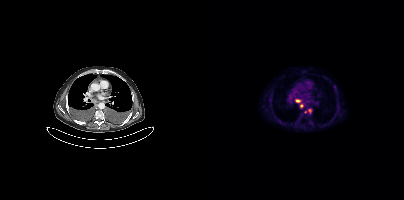
Coordinates are pixels of the whole 404×200 image, on the PET (right) panel. PSMA-avid tumor lesion bounding boxes (x0, y0)-(x1, y1): (296, 99)-(300, 102) / (308, 109)-(311, 113). Small PSMA-avid foci (2 to 4 PET voxels across) near (center x, center y): (301, 105) / (305, 111).